- Paired axial CT (left) and PSMA PET (right), 18F-PSMA tracer
- slice 202 of 413
- PET matrix 200×200, 4.1 mm in-plane voxel size
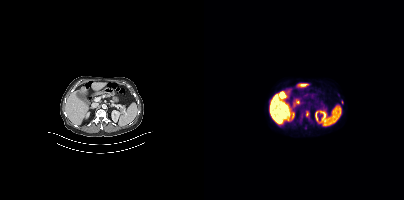
Findings: Coordinates are pixels of the whole 404×200 image, on the PET (right) panel. PSMA-avid tumor lesion bounding box (x0,y0,x1,y1): [306,111,309,116]. Small PSMA-avid focus (2 to 4 PET voxels across) near (center x, center y): (342, 102).